- Two-panel axial: CT | PSMA PET, [18F]PSMA-1007 tracer
- PET matrix 200×200, 4.1 mm in-plane voxel size
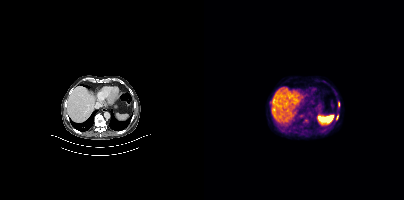
Findings: Coordinates are pixels of the whole 404×200 image, on the PET (right) panel. PSMA-avid tumor lesion bounding boxes (x1, y1, x2, y2): x1=338 y1=102 x2=339 y2=106 / x1=336 y1=115 x2=338 y2=119.